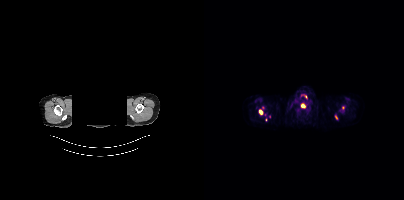
Findings: Coordinates are pixels of the whole 404×200 image, on the PET (right) panel. (showing 3 of 5 foci) PSMA-avid tumor lesion bounding box (x0, y0)-(x1, y1): (259, 109)-(262, 114). Small PSMA-avid foci (2 to 4 PET voxels across) near (center x, center y): (302, 105) | (336, 117).
- facial anatomy redacted by setting a rectangular region of the head to black
- Left: CT. Right: PSMA PET, same axial level, 18F-PSMA tracer
- acquired on Siemens Biograph mCT Flow 20
- slice position z = -340 mm